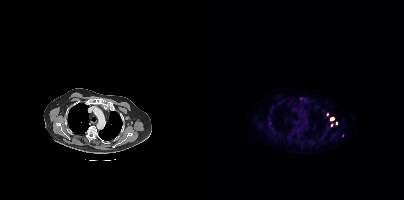
{"modality":"PSMA PET/CT","view":"axial","tracer":"18F-PSMA","image_size":[404,200],"boxes_on":"pet_panel","coord_format":"x0,y0,x1,y1","partial":true,"lesion_bboxes":[],"small_foci_centers":[[332,118],[331,125],[336,123]]}